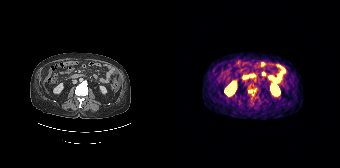
{"modality":"PSMA PET/CT","view":"axial","tracer":"[68Ga]Ga-PSMA-11","image_size":[340,168],"boxes_on":"pet_panel","coord_format":"x0,y0,x1,y1","lesion_bboxes":[],"small_foci_centers":[[250,91]]}